Two-panel axial: CT | PSMA PET, 68Ga tracer. Acquired on Siemens Biograph mCT Flow 20. Slice 79 of 444. PET matrix 200×200, 4.1 mm in-plane voxel size.
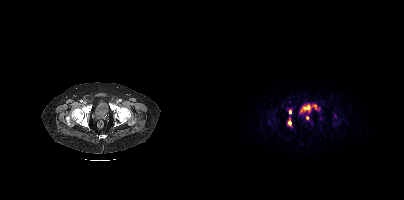
Coordinates are pixels of the whole 404×200 image, on the PET (right) panel. PSMA-avid tumor lesion bounding boxes (x1, y1, x2, y2): x1=312 y1=103 x2=317 y2=108; x1=288 y1=120 x2=291 y2=125. Small PSMA-avid foci (2 to 4 PET voxels across) near (center x, center y): (307, 118); (290, 112).